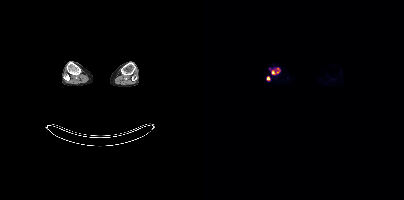
Coordinates are pixels of the whole 404×200 image, on the PET (right) panel. PSMA-avid tumor lesion bounding boxes (x0,y0,x1,y1): [276,68,280,72]; [272,70,274,74]. Small PSMA-avid focus (2 to 4 PET voxels across) near (center x, center y): (268, 78).
modality: PSMA PET/CT | tracer: 18F-PSMA | view: axial